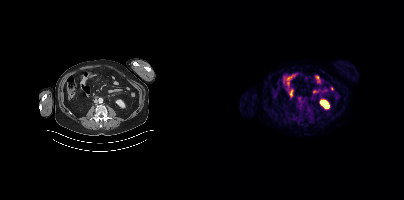
Findings: No PSMA-avid tumor lesions on this slice.
Technique: Paired axial CT (left) and PSMA PET (right), [68Ga]Ga-PSMA-11 tracer. PET matrix 200×200, 4.1 mm in-plane voxel size.